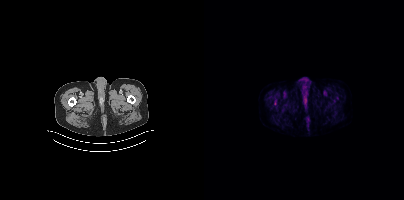
Findings: Only PSMA-avid lesion pieces thinner than 2 PET voxels on this slice (not listed).
- Paired axial CT (left) and PSMA PET (right), [18F]PSMA-1007 tracer